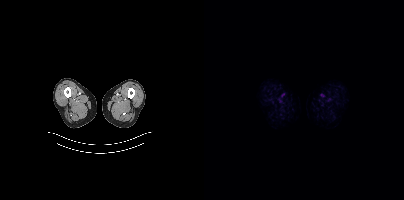
Findings: This slice has no annotated PSMA-avid lesion.
Technique: Paired axial CT (left) and PSMA PET (right), 18F tracer. slice 15 of 466. PET matrix 200×200, 4.1 mm in-plane voxel size.